Technique: Two-panel axial: CT | PSMA PET, 18F-PSMA tracer.
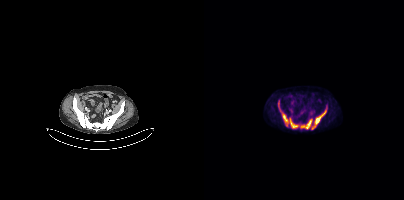
Findings: Coordinates are pixels of the whole 404×200 image, on the PET (right) panel. PSMA-avid tumor lesion bounding boxes (x0,y0,x1,y1): [278,101,297,128] [312,107,327,129] [301,119,311,128].